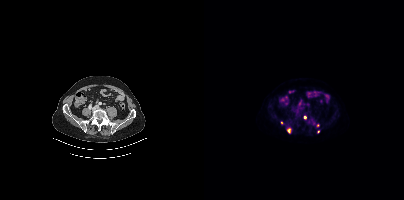
Coordinates are pixels of the whole 404×200 image, on the PET (right) panel. (showing 4 of 5 foci) Small PSMA-avid foci (2 to 4 PET voxels across) near (center x, center y): (289, 130); (305, 117); (281, 122); (318, 131).
modality: PSMA PET/CT | tracer: 18F-PSMA | view: axial | PET matrix: 200×200